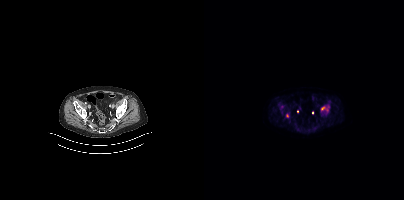
Paired axial CT (left) and PSMA PET (right), 18F tracer. Acquired on Siemens Biograph mCT Flow 20. Slice position z = -1503 mm. PET matrix 200×200, 4.1 mm in-plane voxel size. Coordinates are pixels of the whole 404×200 image, on the PET (right) panel. (showing 3 of 4 foci) PSMA-avid tumor lesion bounding boxes (x0,y0,x1,y1): [321,106,328,112], [278,102,284,109]. Small PSMA-avid focus (2 to 4 PET voxels across) near (center x, center y): (287, 115).